- Two-panel axial: CT | PSMA PET, [18F]PSMA-1007 tracer
- acquired on Siemens Biograph mCT Flow 20
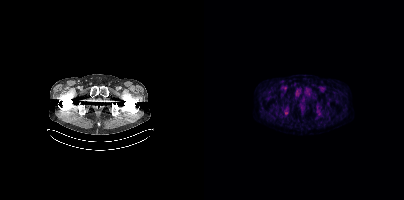
Findings: No tumor lesions annotated on this slice.